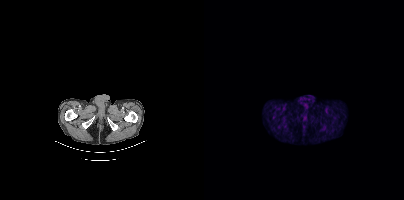
Technique: Left: CT. Right: PSMA PET, same axial level, 18F tracer.
Findings: No PSMA-avid tumor lesions on this slice.